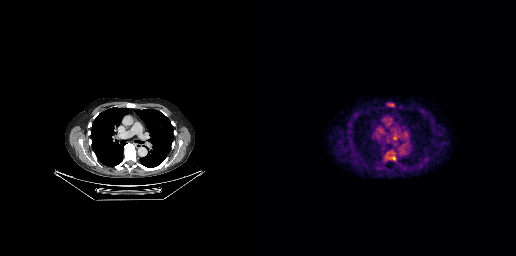
Left: CT. Right: PSMA PET, same axial level, 18F tracer. PET matrix 256×256, 2.7 mm in-plane voxel size. Coordinates are pixels of the whole 516×256 image, on the PET (right) panel. PSMA-avid tumor lesion bounding box (x1, y1, x2, y2): x1=384 y1=150 x2=396 y2=160. Small PSMA-avid focus (2 to 4 PET voxels across) near (center x, center y): (395, 138).